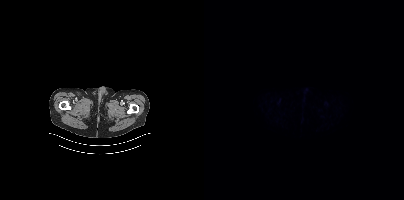
Technique: Paired axial CT (left) and PSMA PET (right), 18F tracer. PET matrix 200×200, 4.1 mm in-plane voxel size.
Findings: No PSMA-avid tumor lesions on this slice.